Left: CT. Right: PSMA PET, same axial level, 18F tracer. Slice position z = -1008 mm.
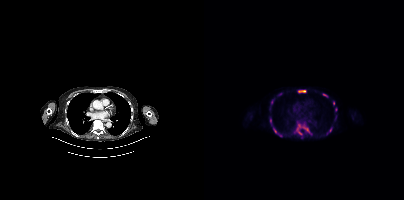
Coordinates are pixels of the whole 404×200 image, on the PET (right) panel. PSMA-avid tumor lesion bounding boxes (x1, y1, x2, y2): x1=294 y1=123 x2=308 y2=138; x1=298 y1=90 x2=305 y2=92; x1=269 y1=119 x2=272 y2=126; x1=327 y1=128 x2=331 y2=133; x1=323 y1=93 x2=327 y2=97. Small PSMA-avid foci (2 to 4 PET voxels across) near (center x, center y): (280, 93); (336, 109); (275, 130); (281, 135); (333, 103); (271, 102).